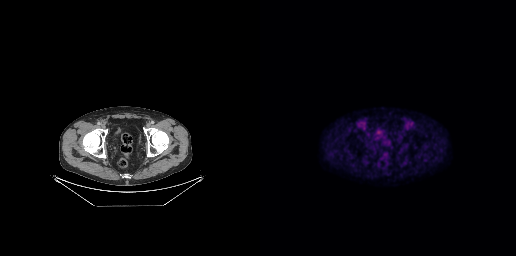
{"image_size":[516,256],"boxes_on":"pet_panel","coord_format":"x0,y0,x1,y1","psma_avid_lesions":false,"modality":"PSMA PET/CT","view":"axial","tracer":"18F"}